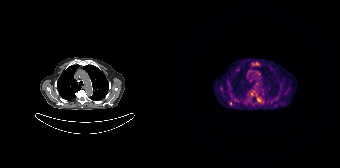
Paired axial CT (left) and PSMA PET (right), 68Ga tracer. Acquired on Siemens Biograph 64-4R TruePoint. Slice 125 of 165. PET matrix 168×168, 4.1 mm in-plane voxel size.
Coordinates are pixels of the whole 340×168 image, on the PET (right) panel. PSMA-avid tumor lesion bounding boxes:
| # | x0 | y0 | x1 | y1 |
|---|---|---|---|---|
| 1 | 250 | 91 | 260 | 101 |
Small PSMA-avid foci (2 to 4 PET voxels across) near (center x, center y): (231, 103); (250, 80); (220, 88); (237, 69).